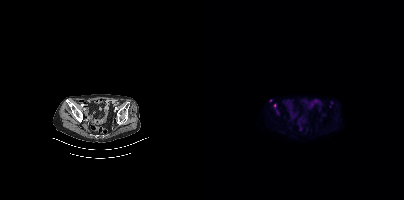
Coordinates are pixels of the whole 404×200 image, on the PET (right) panel. (showing 1 of 3 foci) Small PSMA-avid focus (2 to 4 PET voxels across) near (center x, center y): (274, 105).